- Two-panel axial: CT | PSMA PET, 68Ga tracer
- acquired on Siemens Biograph 64-4R TruePoint
- PET matrix 168×168, 4.1 mm in-plane voxel size
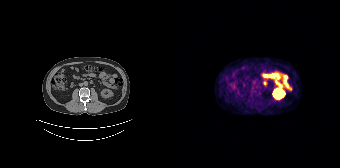
Findings: No tumor lesions annotated on this slice.